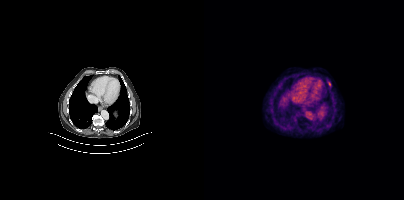
Technique: Paired axial CT (left) and PSMA PET (right), 18F tracer. slice position z = -442 mm.
Findings: Coordinates are pixels of the whole 404×200 image, on the PET (right) panel. PSMA-avid tumor lesion bounding box (x0,y0,x1,y1): [328,81,331,86].